Paired axial CT (left) and PSMA PET (right), [68Ga]Ga-PSMA-11 tracer. Slice 357 of 444.
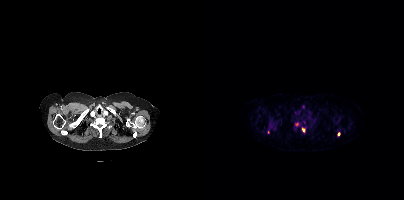
Coordinates are pixels of the whole 404×200 image, on the PET (right) panel. PSMA-avid tumor lesion bounding boxes (partial; 1 more focus not listed):
| # | x0 | y0 | x1 | y1 |
|---|---|---|---|---|
| 1 | 337 | 132 | 340 | 136 |
| 2 | 302 | 128 | 304 | 132 |
Small PSMA-avid focus (2 to 4 PET voxels across) near (center x, center y): (268, 132).